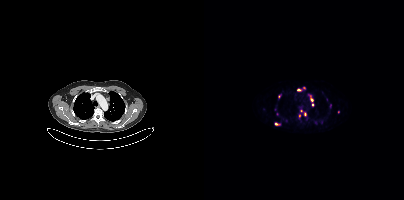
- Paired axial CT (left) and PSMA PET (right), [68Ga]Ga-PSMA-11 tracer
- acquired on Siemens Biograph mCT Flow 20
- slice position z = -997 mm
Findings: Coordinates are pixels of the whole 404×200 image, on the PET (right) panel. (showing 11 of 12 foci) Small PSMA-avid foci (2 to 4 PET voxels across) near (center x, center y): (276, 124); (279, 96); (312, 99); (298, 89); (301, 110); (304, 87); (304, 114); (312, 104); (338, 111); (299, 115); (330, 105).